- Two-panel axial: CT | PSMA PET, 18F-PSMA tracer
- acquired on Siemens Biograph mCT Flow 20
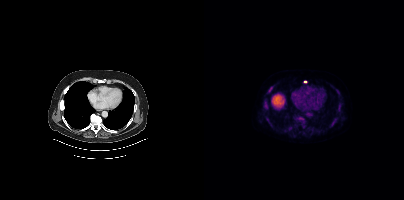
Findings: Coordinates are pixels of the whole 404×200 image, on the PET (right) panel. PSMA-avid tumor lesion bounding boxes (x0,y0,x1,y1): [295,116,305,127] [263,100,268,109] [332,118,337,124] [268,86,273,92] [338,104,341,108] [288,126,291,130] [335,89,339,93]. Small PSMA-avid foci (2 to 4 PET voxels across) near (center x, center y): (268, 121) (285, 131) (305, 81).